- Left: CT. Right: PSMA PET, same axial level, 18F-PSMA tracer
- acquired on Siemens Biograph mCT Flow 20
- PET matrix 200×200, 4.1 mm in-plane voxel size
- any black rectangle over the head is a privacy mask, not anatomy
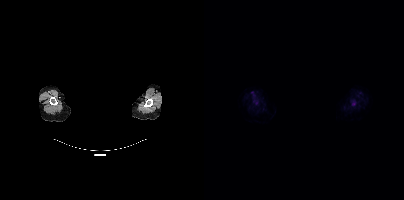
Findings: Coordinates are pixels of the whole 404×200 image, on the PET (right) panel. PSMA-avid tumor lesion bounding box (x1, y1, x2, y2): x1=254 y1=100 x2=259 y2=105.